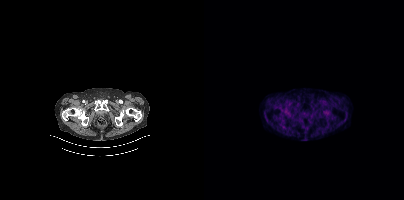
Two-panel axial: CT | PSMA PET, 68Ga tracer. Negative for PSMA-avid disease on this slice.